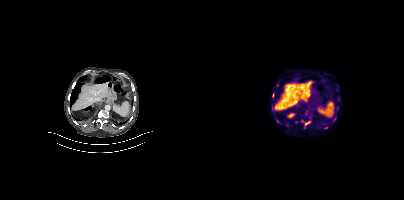
Coordinates are pixels of the whole 404×200 image, on the PET (right) panel. (showing 11 of 13 foci) PSMA-avid tumor lesion bounding boxes (x1, y1, x2, y2): x1=323 y1=123 x2=330 y2=129; x1=301 y1=120 x2=311 y2=128; x1=275 y1=118 x2=281 y2=124; x1=271 y1=109 x2=275 y2=114; x1=284 y1=120 x2=286 y2=125; x1=272 y1=92 x2=274 y2=97; x1=275 y1=99 x2=279 y2=104; x1=333 y1=117 x2=336 y2=121. Small PSMA-avid foci (2 to 4 PET voxels across) near (center x, center y): (337, 90); (337, 108); (277, 85). Two-panel axial: CT | PSMA PET, [18F]PSMA-1007 tracer. Slice position z = -1171 mm.